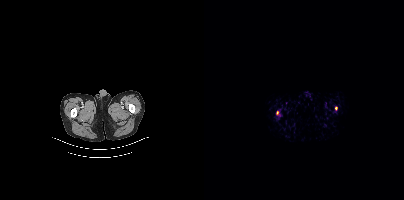
Technique: Two-panel axial: CT | PSMA PET, 18F tracer. acquired on Siemens Biograph mCT Flow 20.
Findings: Coordinates are pixels of the whole 404×200 image, on the PET (right) panel. Small PSMA-avid foci (2 to 4 PET voxels across) near (center x, center y): (336, 108), (277, 112).